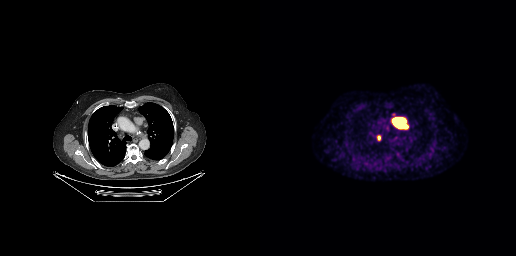
{"modality":"PSMA PET/CT","view":"axial","tracer":"18F","image_size":[516,256],"boxes_on":"pet_panel","coord_format":"x0,y0,x1,y1","lesion_bboxes":[[392,114,408,128],[377,135,380,140]]}